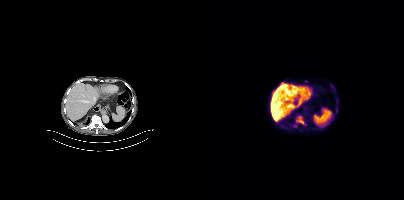
modality: PSMA PET/CT | tracer: 18F-PSMA | view: axial | PET matrix: 200×200
Coordinates are pixels of the whole 404×200 image, on the PET (right) panel. (showing 2 of 3 foci) PSMA-avid tumor lesion bounding box (x0,y0,x1,y1): [296,116,304,124]. Small PSMA-avid focus (2 to 4 PET voxels across) near (center x, center y): (306, 81).